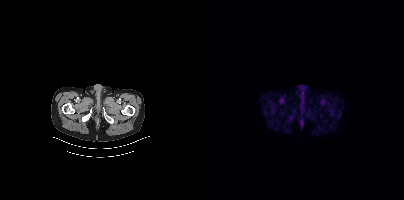
modality: PSMA PET/CT | tracer: 18F-PSMA | view: axial | PET matrix: 200×200
No PSMA-avid tumor lesions on this slice.